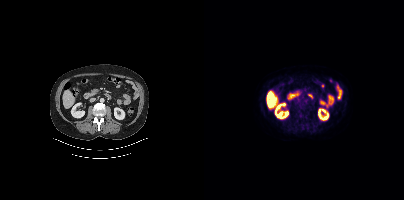
Technique: Two-panel axial: CT | PSMA PET, 18F tracer. acquired on Siemens Biograph mCT Flow 20. slice 208 of 464.
Findings: Coordinates are pixels of the whole 404×200 image, on the PET (right) panel. (showing 3 of 4 foci) PSMA-avid tumor lesion bounding box (x0,y0,x1,y1): [297,102,307,117]. Small PSMA-avid foci (2 to 4 PET voxels across) near (center x, center y): (297, 120), (306, 117).